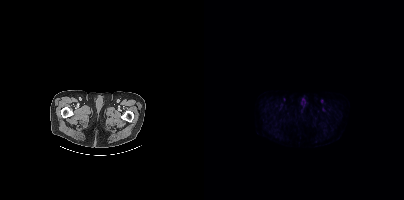
No tumor lesions annotated on this slice.